The face region was removed for patient privacy by blanking a rectangle over the head. Left: CT. Right: PSMA PET, same axial level, 18F-PSMA tracer. Slice position z = -269 mm.
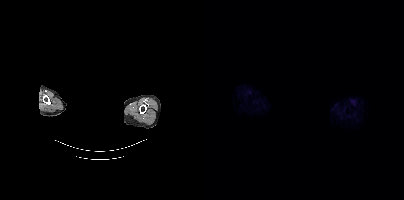
No tumor lesions annotated on this slice.